modality: PSMA PET/CT | tracer: 18F | view: axial
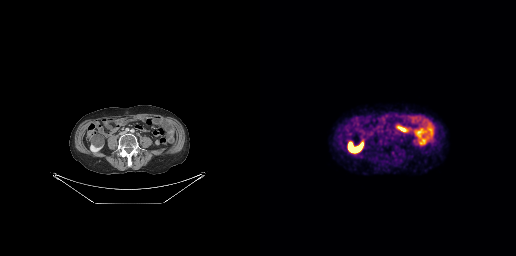
No PSMA-avid tumor lesions on this slice.